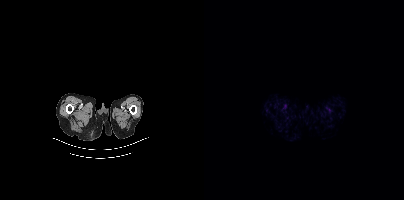
This slice has no annotated PSMA-avid lesion.